modality: PSMA PET/CT | tracer: 18F | view: axial | PET matrix: 200×200
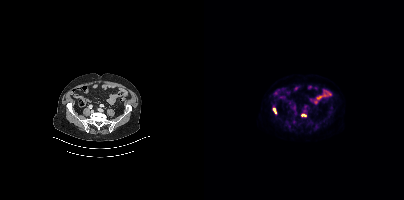
Coordinates are pixels of the whole 404×200 image, on the PET (right) panel. PSMA-avid tumor lesion bounding boxes (x0, y0)-(x1, y1): (301, 114)-(306, 116) | (273, 108)-(276, 113).